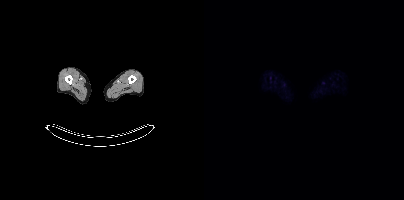
Left: CT. Right: PSMA PET, same axial level, 18F-PSMA tracer. Slice 406 of 963. PET matrix 200×200, 4.1 mm in-plane voxel size. Negative for PSMA-avid disease on this slice.